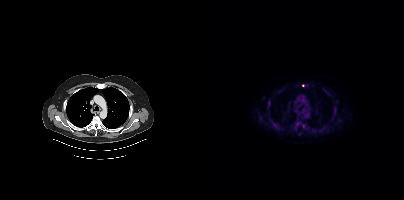
Coordinates are pixels of the whole 404×200 image, on the PET (right) panel. (showing 12 of 13 foci) PSMA-avid tumor lesion bounding boxes (x0, y0)-(x1, y1): (271, 120)-(279, 128) | (298, 121)-(305, 128) | (333, 108)-(337, 114) | (267, 99)-(270, 106) | (312, 128)-(316, 132) | (297, 131)-(301, 135) | (334, 102)-(337, 106) | (302, 84)-(307, 86) | (268, 111)-(269, 115). Small PSMA-avid foci (2 to 4 PET voxels across) near (center x, center y): (323, 128) | (261, 118) | (282, 129).